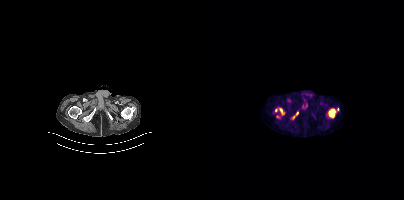
Coordinates are pixels of the whole 404×200 image, on the PET (right) panel. (showing 3 of 4 foci) PSMA-avid tumor lesion bounding boxes (x0, y0)-(x1, y1): (279, 108)-(284, 114) | (292, 114)-(297, 118). Small PSMA-avid focus (2 to 4 PET voxels across) near (center x, center y): (276, 110).